- Left: CT. Right: PSMA PET, same axial level, 18F-PSMA tracer
- acquired on Siemens Biograph mCT Flow 20
- slice position z = -1302 mm
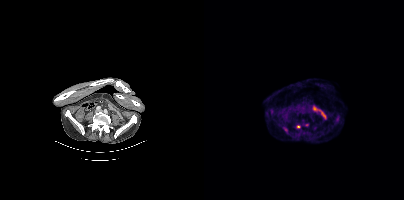
Findings: Coordinates are pixels of the whole 404×200 image, on the PET (right) panel. (showing 3 of 4 foci) PSMA-avid tumor lesion bounding box (x0, y0)-(x1, y1): (284, 127)-(287, 131). Small PSMA-avid foci (2 to 4 PET voxels across) near (center x, center y): (298, 126) / (306, 124).